modality: PSMA PET/CT | tracer: [18F]PSMA-1007 | view: axial | PET matrix: 200×200
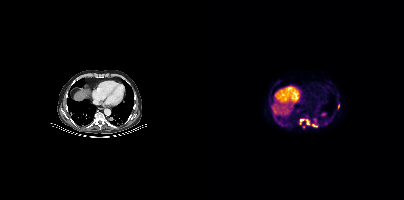
Coordinates are pixels of the whole 404×200 image, on the PET (right) panel. (showing 5 of 7 foci) PSMA-avid tumor lesion bounding boxes (x0,y0,x1,y1): [306,119,309,124], [312,124,317,127]. Small PSMA-avid foci (2 to 4 PET voxels across) near (center x, center y): (301, 120), (338, 106), (303, 126).